Two-panel axial: CT | PSMA PET, 18F tracer. PET matrix 200×200, 4.1 mm in-plane voxel size.
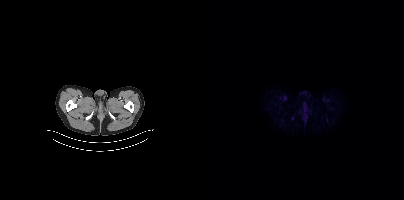
Negative for PSMA-avid disease on this slice.